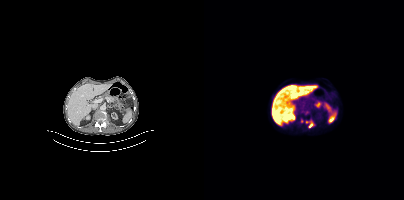
{"modality":"PSMA PET/CT","view":"axial","tracer":"18F","image_size":[404,200],"boxes_on":"pet_panel","coord_format":"x0,y0,x1,y1","partial":true,"lesion_bboxes":[[308,120,312,127]],"small_foci_centers":[[301,121]]}